Left: CT. Right: PSMA PET, same axial level, 18F-PSMA tracer. PET matrix 200×200, 4.1 mm in-plane voxel size.
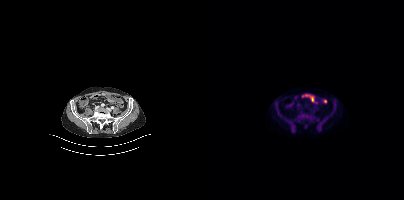
No tumor lesions annotated on this slice.